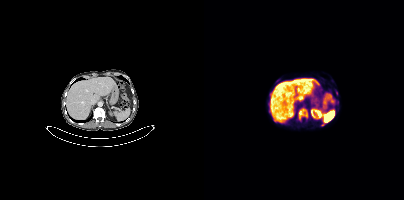
{"modality":"PSMA PET/CT","view":"axial","tracer":"18F-PSMA","image_size":[404,200],"boxes_on":"pet_panel","coord_format":"x0,y0,x1,y1","lesion_bboxes":[[299,108,307,119]]}